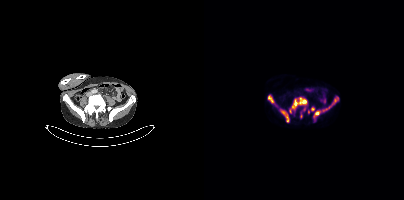
{"image_size":[404,200],"boxes_on":"pet_panel","coord_format":"x0,y0,x1,y1","partial":true,"lesion_bboxes":[[289,97,307,112],[280,109,289,122],[329,96,339,108],[313,111,320,121],[268,95,274,103]],"small_foci_centers":[[312,108],[308,111],[323,110]],"modality":"PSMA PET/CT","view":"axial","tracer":"18F"}